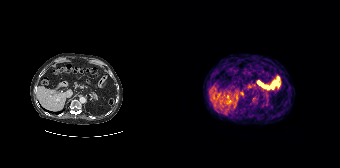
Findings: No tumor lesions annotated on this slice.
- Paired axial CT (left) and PSMA PET (right), [68Ga]Ga-PSMA-11 tracer
- slice 122 of 195
- PET matrix 168×168, 4.1 mm in-plane voxel size